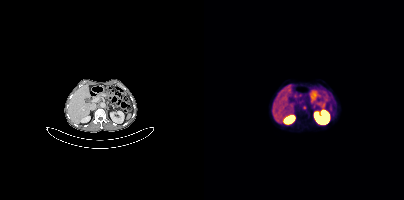
Findings: Coordinates are pixels of the whole 404×200 image, on the PET (right) panel. Small PSMA-avid focus (2 to 4 PET voxels across) near (center x, center y): (304, 107).
- Left: CT. Right: PSMA PET, same axial level, [68Ga]Ga-PSMA-11 tracer
- acquired on Siemens Biograph mCT Flow 20